Technique: Left: CT. Right: PSMA PET, same axial level, 68Ga tracer. acquired on Siemens Biograph 64-4R TruePoint. slice 146 of 195. PET matrix 168×168, 4.1 mm in-plane voxel size.
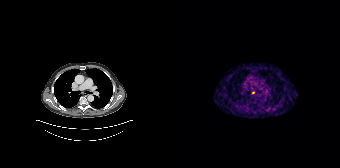
Findings: Coordinates are pixels of the whole 340×168 image, on the PET (right) panel. Small PSMA-avid focus (2 to 4 PET voxels across) near (center x, center y): (253, 92).